Technique: Left: CT. Right: PSMA PET, same axial level, 18F tracer. acquired on Siemens Biograph mCT Flow 20. slice 17 of 963. PET matrix 200×200, 4.1 mm in-plane voxel size.
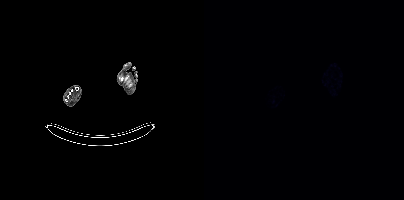
Findings: This slice has no annotated PSMA-avid lesion.